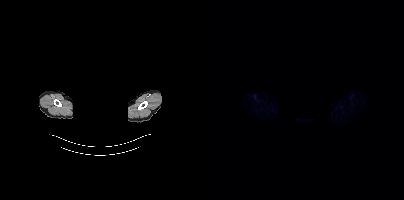
Two-panel axial: CT | PSMA PET, 18F-PSMA tracer. Slice position z = -988 mm. PET matrix 200×200, 4.1 mm in-plane voxel size. De-identified by setting a box covering the face to black before release. Negative for PSMA-avid disease on this slice.